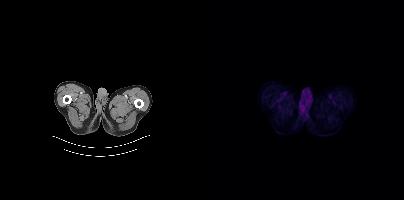
Findings: Negative for PSMA-avid disease on this slice.
Technique: Left: CT. Right: PSMA PET, same axial level, 18F tracer. slice position z = -122 mm. PET matrix 200×200, 4.1 mm in-plane voxel size.